Left: CT. Right: PSMA PET, same axial level, 18F tracer. Slice 101 of 263.
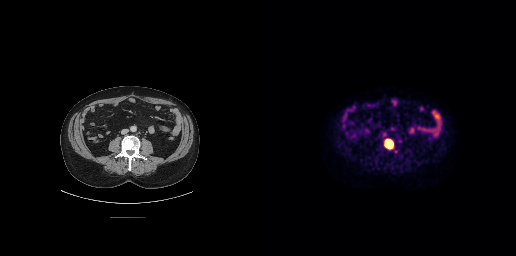
Coordinates are pixels of the whole 516×256 image, on the PET (right) panel. PSMA-avid tumor lesion bounding box (x0, y0)-(x1, y1): (384, 138)-(393, 149).